Technique: Two-panel axial: CT | PSMA PET, 18F tracer. slice 245 of 389. PET matrix 200×200, 4.1 mm in-plane voxel size.
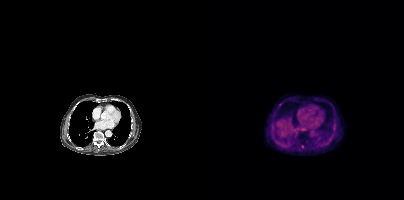
Findings: Coordinates are pixels of the whole 404×200 image, on the PET (right) panel. Small PSMA-avid foci (2 to 4 PET voxels across) near (center x, center y): (302, 146), (280, 104).